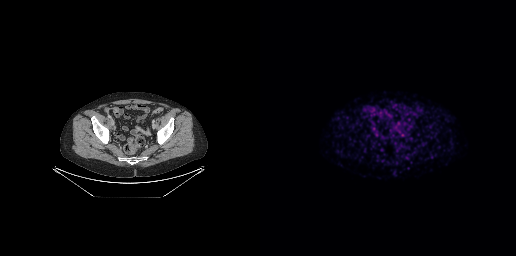
{"modality":"PSMA PET/CT","view":"axial","tracer":"68Ga-PSMA","image_size":[516,256],"boxes_on":"pet_panel","coord_format":"x0,y0,x1,y1","psma_avid_lesions":false}